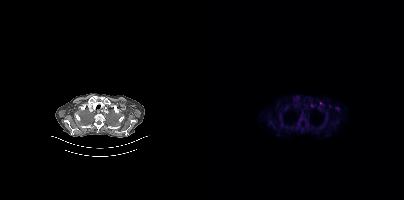
Findings: Coordinates are pixels of the whole 404×200 image, on the PET (right) panel. (showing 3 of 4 foci) Small PSMA-avid foci (2 to 4 PET voxels across) near (center x, center y): (304, 119); (311, 105); (322, 104).
Technique: Paired axial CT (left) and PSMA PET (right), [18F]PSMA-1007 tracer. acquired on Siemens Biograph mCT Flow 20. slice 286 of 344. PET matrix 200×200, 4.1 mm in-plane voxel size.